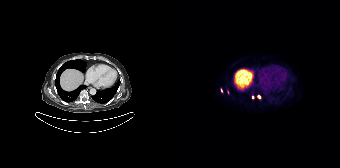
Coordinates are pixels of the whole 340×168 image, on the PET (right) panel. PSMA-avid tumor lesion bounding box (x0, y0)-(x1, y1): (227, 90)-(229, 94). Small PSMA-avid foci (2 to 4 PET voxels across) near (center x, center y): (259, 96) | (221, 90) | (252, 97). Left: CT. Right: PSMA PET, same axial level, 18F-PSMA tracer.